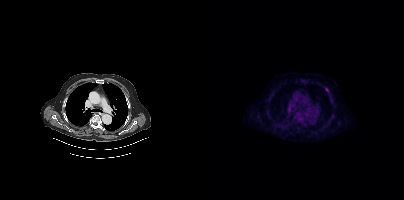
{"modality":"PSMA PET/CT","view":"axial","tracer":"[18F]PSMA-1007","image_size":[404,200],"boxes_on":"pet_panel","coord_format":"x0,y0,x1,y1","lesion_bboxes":[],"small_foci_centers":[[327,89]]}